Two-panel axial: CT | PSMA PET, 68Ga-PSMA tracer. Acquired on Siemens Biograph 64-4R TruePoint. PET matrix 168×168, 4.1 mm in-plane voxel size.
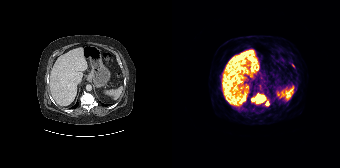
Coordinates are pixels of the whole 340×168 image, on the PET (right) panel. PSMA-avid tumor lesion bounding boxes:
| # | x0 | y0 | x1 | y1 |
|---|---|---|---|---|
| 1 | 251 | 93 | 269 | 105 |